- Two-panel axial: CT | PSMA PET, 68Ga-PSMA tracer
- acquired on Siemens Biograph mCT Flow 20
- PET matrix 200×200, 4.1 mm in-plane voxel size
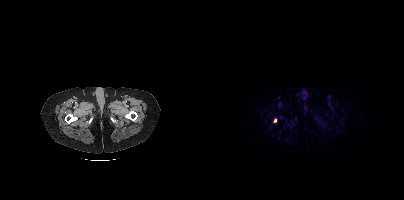
Findings: Coordinates are pixels of the whole 404×200 image, on the PET (right) panel. Small PSMA-avid focus (2 to 4 PET voxels across) near (center x, center y): (275, 120).